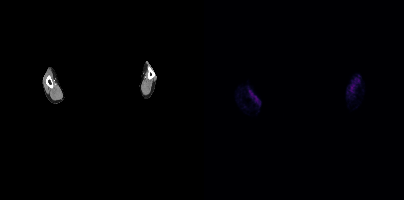
{"modality":"PSMA PET/CT","view":"axial","tracer":"[18F]PSMA-1007","image_size":[404,200],"boxes_on":"pet_panel","coord_format":"x0,y0,x1,y1","deidentification":"facial region redacted","psma_avid_lesions":false}